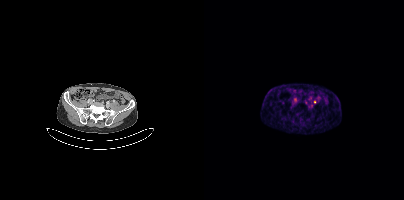
{"modality":"PSMA PET/CT","view":"axial","tracer":"68Ga","image_size":[404,200],"boxes_on":"pet_panel","coord_format":"x0,y0,x1,y1","lesion_bboxes":[],"small_foci_centers":[[314,102],[305,102]]}